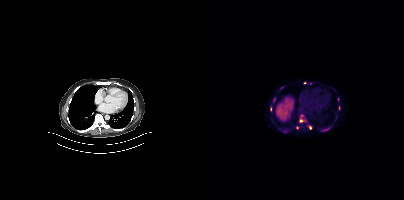
Coordinates are pixels of the whole 404×200 image, on the PET (right) panel. (showing 10 of 12 foci) PSMA-avid tumor lesion bounding boxes (x0, y0)-(x1, y1): (300, 119)-(306, 122) | (323, 128)-(329, 131) | (273, 97)-(275, 102) | (280, 86)-(284, 89) | (308, 125)-(311, 129). Small PSMA-avid foci (2 to 4 PET voxels across) near (center x, center y): (284, 131) | (297, 127) | (270, 108) | (338, 99) | (304, 82).